Two-panel axial: CT | PSMA PET, 18F-PSMA tracer. Acquired on GE Discovery 690. PET matrix 256×256, 2.7 mm in-plane voxel size.
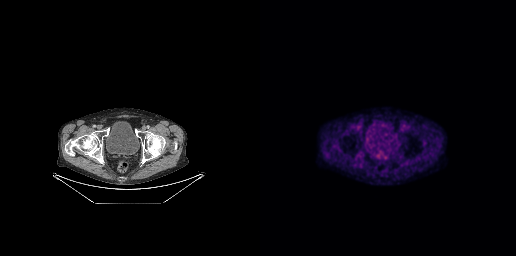
No PSMA-avid tumor lesions on this slice.